modality: PSMA PET/CT | tracer: 18F-PSMA | view: axial | PET matrix: 200×200
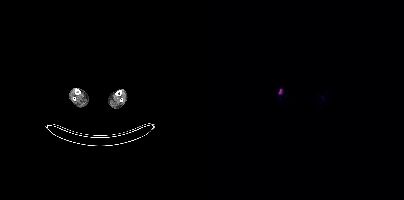
Coordinates are pixels of the whole 404×200 image, on the PET (right) panel. Small PSMA-avid focus (2 to 4 PET voxels across) near (center x, center y): (280, 91).